Two-panel axial: CT | PSMA PET, 18F-PSMA tracer.
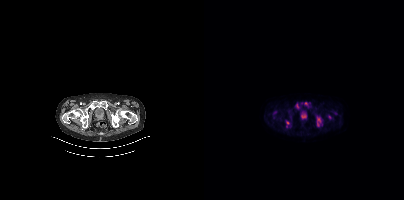
Coordinates are pixels of the whole 404×200 image, on the PET (right) panel. PSMA-avid tumor lesion bounding boxes (x0, y0)-(x1, y1): (316, 118)-(322, 126) / (301, 113)-(306, 119) / (304, 102)-(310, 107) / (295, 103)-(299, 109) / (286, 120)-(289, 127) / (328, 115)-(331, 119). Small PSMA-avid foci (2 to 4 PET voxels across) near (center x, center y): (335, 113) / (301, 103).